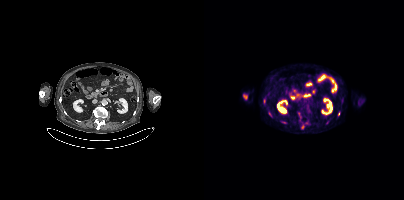
Findings: Coordinates are pixels of the whole 404×200 image, on the PET (right) panel. (showing 5 of 6 foci) PSMA-avid tumor lesion bounding boxes (x1, y1, x2, y2): x1=301 y1=124 x2=304 y2=129 | x1=281 y1=121 x2=285 y2=123 | x1=263 y1=99 x2=265 y2=103. Small PSMA-avid foci (2 to 4 PET voxels across) near (center x, center y): (338, 113) | (270, 114).
Technique: Paired axial CT (left) and PSMA PET (right), 18F tracer.